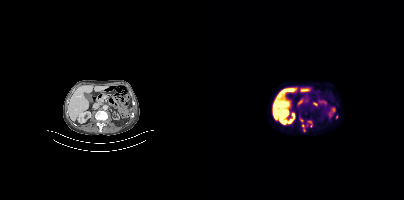
- Paired axial CT (left) and PSMA PET (right), 18F tracer
- acquired on Siemens Biograph mCT Flow 20
Findings: Coordinates are pixels of the whole 404×200 image, on the PET (right) panel. (showing 2 of 3 foci) PSMA-avid tumor lesion bounding boxes (x0, y0)-(x1, y1): (302, 120)-(312, 131) / (299, 117)-(303, 120).